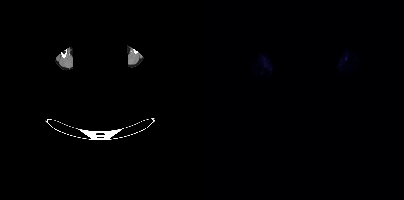
{"modality":"PSMA PET/CT","view":"axial","tracer":"18F-PSMA","image_size":[404,200],"boxes_on":"pet_panel","coord_format":"x0,y0,x1,y1","de-identification":"facial region redacted","psma_avid_lesions":false}